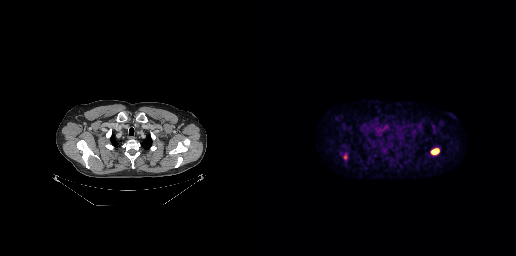
Left: CT. Right: PSMA PET, same axial level, [18F]PSMA-1007 tracer. Slice 222 of 263. PET matrix 256×256, 2.7 mm in-plane voxel size. Coordinates are pixels of the whole 516×256 image, on the PET (right) panel. PSMA-avid tumor lesion bounding box (x1, y1, x2, y2): x1=431 y1=148 x2=439 y2=154. Small PSMA-avid focus (2 to 4 PET voxels across) near (center x, center y): (345, 157).